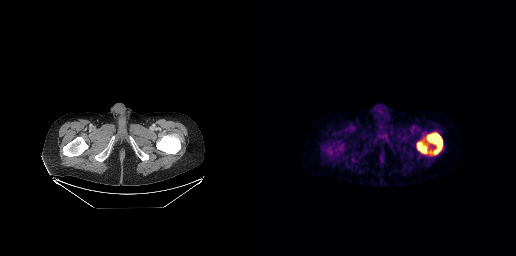
modality: PSMA PET/CT | tracer: 18F-PSMA | view: axial
Coordinates are pixels of the whole 516×256 image, on the PET (right) panel. PSMA-avid tumor lesion bounding boxes (x0, y0)-(x1, y1): (427, 133)-(442, 154); (417, 142)-(427, 153). Small PSMA-avid focus (2 to 4 PET voxels across) near (center x, center y): (430, 152).